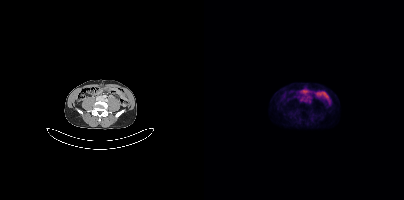
Only PSMA-avid lesion pieces thinner than 2 PET voxels on this slice (not listed).